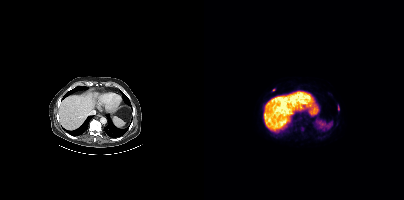
Technique: Paired axial CT (left) and PSMA PET (right), 18F-PSMA tracer. slice position z = -610 mm. PET matrix 200×200, 4.1 mm in-plane voxel size.
Findings: Coordinates are pixels of the whole 404×200 image, on the PET (right) panel. (showing 2 of 3 foci) PSMA-avid tumor lesion bounding box (x1, y1, x2, y2): x1=338 y1=105 x2=339 y2=110. Small PSMA-avid focus (2 to 4 PET voxels across) near (center x, center y): (273, 89).